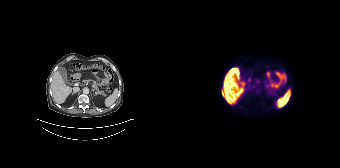
{"modality":"PSMA PET/CT","view":"axial","tracer":"[18F]PSMA-1007","image_size":[340,168],"boxes_on":"pet_panel","coord_format":"x0,y0,x1,y1","partial":true,"lesion_bboxes":[]}